Technique: Paired axial CT (left) and PSMA PET (right), [68Ga]Ga-PSMA-11 tracer. slice 154 of 299. PET matrix 256×256, 2.7 mm in-plane voxel size.
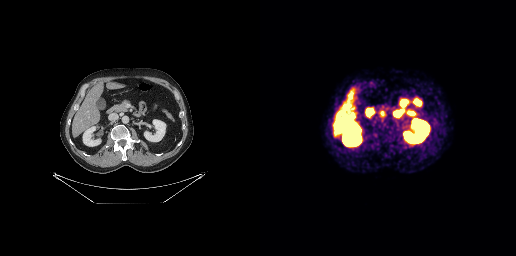
Findings: Coordinates are pixels of the whole 516×256 image, on the PET (right) panel. PSMA-avid tumor lesion bounding box (x0,y0,x1,y1): [380,110,385,116].